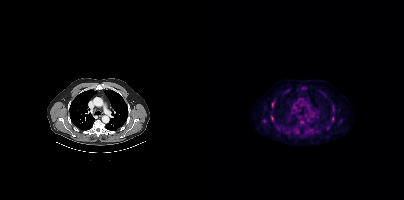
modality: PSMA PET/CT | tracer: [18F]PSMA-1007 | view: axial
Coordinates are pixels of the whole 404×200 image, on the PET (right) panel. Small PSMA-avid foci (2 to 4 PET voxels across) near (center x, center y): (273, 102); (333, 106); (272, 118); (332, 118).